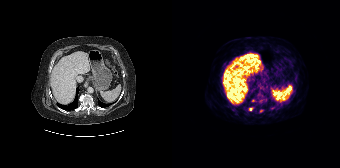
Findings: Coordinates are pixels of the whole 340×168 image, on the PET (right) panel. (showing 2 of 3 foci) Small PSMA-avid foci (2 to 4 PET voxels across) near (center x, center y): (250, 109); (261, 110).
Technique: Two-panel axial: CT | PSMA PET, 68Ga tracer. slice 127 of 195.